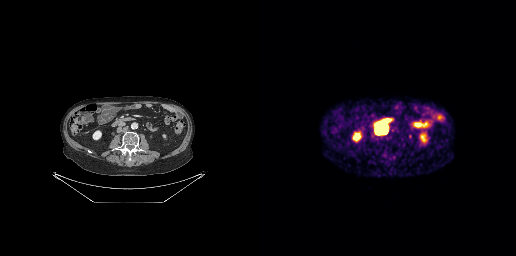
Coordinates are pixels of the whole 516×256 image, on the PET (right) panel. PSMA-avid tumor lesion bounding boxes:
| # | x0 | y0 | x1 | y1 |
|---|---|---|---|---|
| 1 | 377 | 126 | 386 | 132 |
Paired axial CT (left) and PSMA PET (right), 68Ga-PSMA tracer. PET matrix 256×256, 2.7 mm in-plane voxel size.